Two-panel axial: CT | PSMA PET, 18F tracer. Acquired on Siemens Biograph mCT Flow 20.
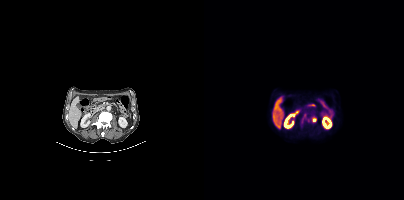
Coordinates are pixels of the whole 404×200 image, on the PET (right) panel. PSMA-avid tumor lesion bounding boxes:
| # | x0 | y0 | x1 | y1 |
|---|---|---|---|---|
| 1 | 312 | 118 | 316 | 121 |
| 2 | 302 | 114 | 305 | 121 |